Technique: Paired axial CT (left) and PSMA PET (right), [18F]PSMA-1007 tracer. slice 341 of 385.
Note: Face de-identified by blanking a block of the head.
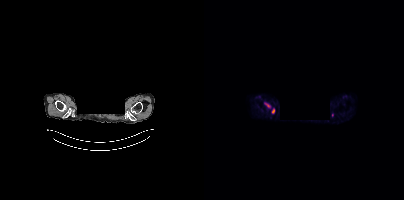
Findings: Coordinates are pixels of the whole 404×200 image, on the PET (right) panel. (showing 2 of 3 foci) PSMA-avid tumor lesion bounding boxes (x0, y0)-(x1, y1): (264, 103)-(271, 108) / (271, 108)-(275, 113).